Left: CT. Right: PSMA PET, same axial level, 68Ga-PSMA tracer. Slice 121 of 263.
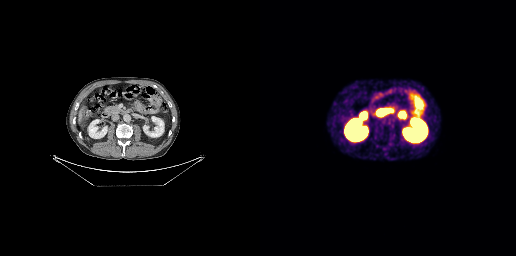
No tumor lesions annotated on this slice.